Technique: Paired axial CT (left) and PSMA PET (right), [68Ga]Ga-PSMA-11 tracer. acquired on Siemens Biograph 64-4R TruePoint. slice 85 of 165.
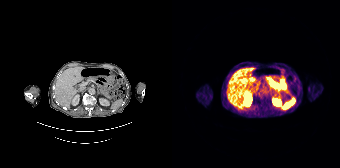
Findings: No tumor lesions annotated on this slice.